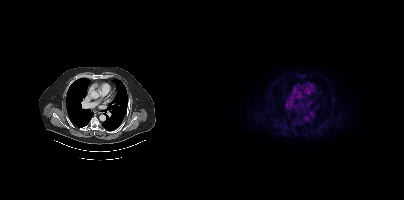
No PSMA-avid tumor lesions on this slice.